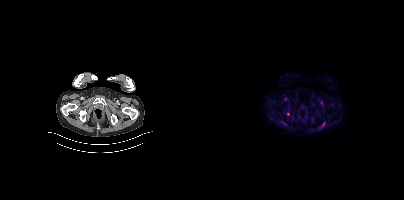
{"modality":"PSMA PET/CT","view":"axial","tracer":"[18F]PSMA-1007","image_size":[404,200],"boxes_on":"pet_panel","coord_format":"x0,y0,x1,y1","lesion_bboxes":[],"small_foci_centers":[[288,114]]}